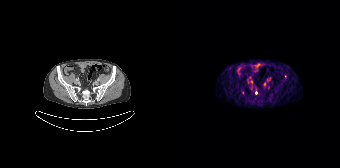
Two-panel axial: CT | PSMA PET, 68Ga tracer. Slice position z = -1298 mm. PET matrix 168×168, 4.1 mm in-plane voxel size. Coordinates are pixels of the whole 340×168 image, on the PET (right) panel. (showing 1 of 3 foci) Small PSMA-avid focus (2 to 4 PET voxels across) near (center x, center y): (285, 76).